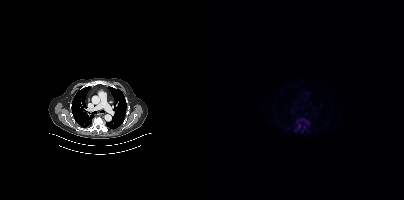
Coordinates are pixels of the whole 404×200 image, on the PET (right) panel. PSMA-avid tumor lesion bounding boxes:
| # | x0 | y0 | x1 | y1 |
|---|---|---|---|---|
| 1 | 296 | 119 | 309 | 130 |
Small PSMA-avid focus (2 to 4 PET voxels across) near (center x, center y): (304, 126).
Left: CT. Right: PSMA PET, same axial level, [18F]PSMA-1007 tracer. Slice position z = -548 mm. PET matrix 200×200, 4.1 mm in-plane voxel size.